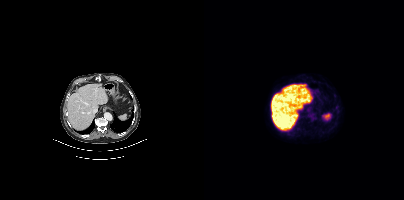
This slice has no annotated PSMA-avid lesion.